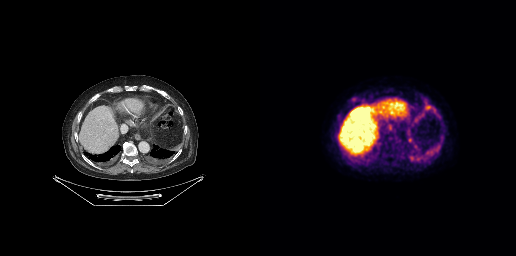
Two-panel axial: CT | PSMA PET, 18F-PSMA tracer. Acquired on GE Discovery 690. Slice 206 of 299.
Coordinates are pixels of the whole 516×256 image, on the PET (right) panel. PSMA-avid tumor lesion bounding boxes:
| # | x0 | y0 | x1 | y1 |
|---|---|---|---|---|
| 1 | 427 | 144 | 440 | 157 |
| 2 | 405 | 129 | 413 | 142 |
| 3 | 409 | 155 | 418 | 161 |
| 4 | 425 | 102 | 435 | 112 |
| 5 | 414 | 116 | 421 | 124 |
| 6 | 351 | 97 | 358 | 101 |
Small PSMA-avid foci (2 to 4 PET voxels across) near (center x, center y): (378, 144); (422, 114).